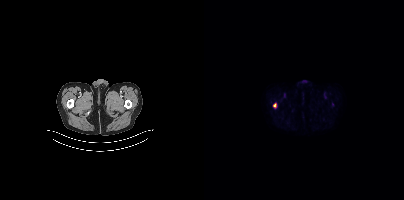
Coordinates are pixels of the whole 404×200 image, on the PET (right) panel. PSMA-avid tumor lesion bounding box (x0,y0,x1,y1): [273,103,276,107].